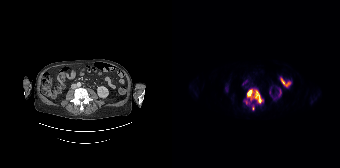
Coordinates are pixels of the whole 340×168 image, on the PET (right) panel. PSMA-avid tumor lesion bounding boxes:
| # | x0 | y0 | x1 | y1 |
|---|---|---|---|---|
| 1 | 247 | 88 | 263 | 103 |
| 2 | 252 | 106 | 254 | 110 |
Small PSMA-avid focus (2 to 4 PET voxels across) near (center x, center y): (246, 102).
Two-panel axial: CT | PSMA PET, 18F tracer. Acquired on Siemens Biograph 64-4R TruePoint.